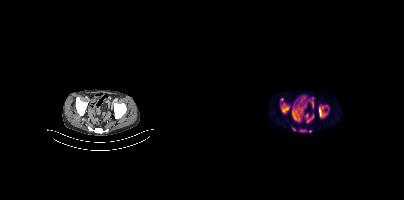
{"modality":"PSMA PET/CT","view":"axial","tracer":"18F","image_size":[404,200],"boxes_on":"pet_panel","coord_format":"x0,y0,x1,y1","lesion_bboxes":[[319,105,329,116],[281,103,289,113],[300,129,305,131]],"small_foci_centers":[[282,99],[294,129],[310,131]]}